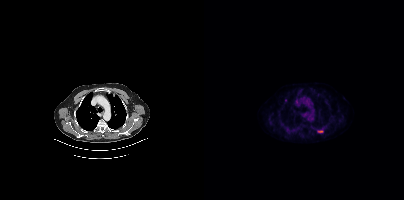
{"image_size":[404,200],"boxes_on":"pet_panel","coord_format":"x0,y0,x1,y1","lesion_bboxes":[[318,130,323,132]],"modality":"PSMA PET/CT","view":"axial","tracer":"18F"}